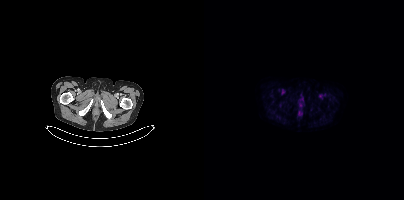
Technique: Paired axial CT (left) and PSMA PET (right), [18F]PSMA-1007 tracer. slice 43 of 431.
Findings: No tumor lesions annotated on this slice.